modality: PSMA PET/CT | tracer: 18F | view: axial | PET matrix: 200×200
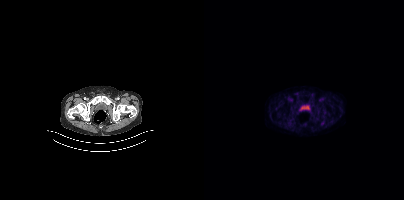
Negative for PSMA-avid disease on this slice.